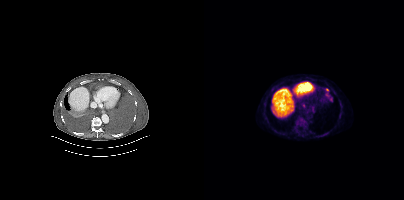
Two-panel axial: CT | PSMA PET, [18F]PSMA-1007 tracer. Acquired on Siemens Biograph mCT Flow 20. Coordinates are pixels of the whole 404×200 image, on the PET (right) panel. PSMA-avid tumor lesion bounding boxes (x0,y0,x1,y1): [325,92,328,96]; [329,97,332,101]; [311,108,314,112]. Small PSMA-avid foci (2 to 4 PET voxels across) near (center x, center y): (327, 89); (303, 105).